modality: PSMA PET/CT | tracer: 18F-PSMA | view: axial
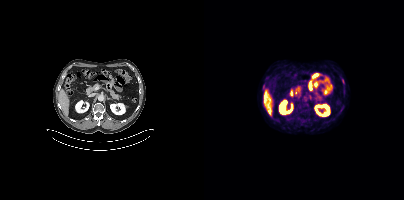
Coordinates are pixels of the whole 404×200 image, on the PET (right) panel. Small PSMA-avid focus (2 to 4 PET voxels across) near (center x, center y): (343, 80).